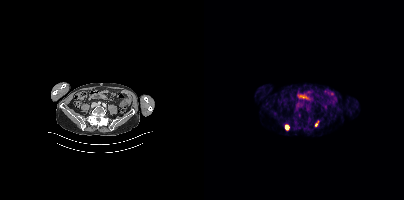
Coordinates are pixels of the whole 404×200 image, on the PET (right) panel. PSMA-avid tumor lesion bounding box (x0,y0,x1,y1): [285,124,289,130]. Small PSMA-avid focus (2 to 4 PET voxels across) near (center x, center y): (316, 124).